Left: CT. Right: PSMA PET, same axial level, 68Ga tracer. Slice position z = -1405 mm. PET matrix 168×168, 4.1 mm in-plane voxel size.
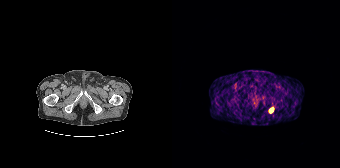
Coordinates are pixels of the whole 340×168 image, on the PET (right) panel. PSMA-avid tumor lesion bounding boxes:
| # | x0 | y0 | x1 | y1 |
|---|---|---|---|---|
| 1 | 269 | 108 | 273 | 112 |